Paired axial CT (left) and PSMA PET (right), 18F tracer. Slice position z = -1008 mm. PET matrix 200×200, 4.1 mm in-plane voxel size.
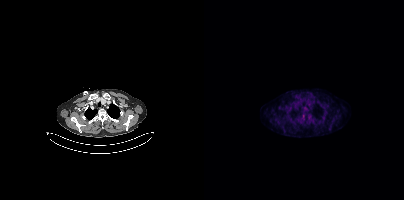
Coordinates are pixels of the whole 404×200 image, on the PET (right) panel. Small PSMA-avid focus (2 to 4 PET voxels across) near (center x, center y): (303, 116).